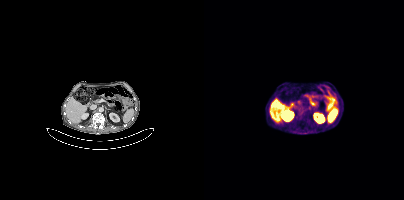
Left: CT. Right: PSMA PET, same axial level, 68Ga tracer. Slice 204 of 413. PET matrix 200×200, 4.1 mm in-plane voxel size. Negative for PSMA-avid disease on this slice.